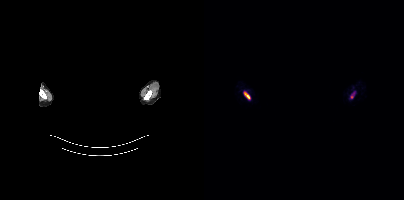
Technique: Left: CT. Right: PSMA PET, same axial level, [68Ga]Ga-PSMA-11 tracer. PET matrix 200×200, 4.1 mm in-plane voxel size.
Note: The face region was removed for patient privacy by blanking a rectangle over the head.
Findings: Coordinates are pixels of the whole 404×200 image, on the PET (right) panel. PSMA-avid tumor lesion bounding boxes (x0,y0,x1,y1): [243,91,250,99] [350,93,354,99].